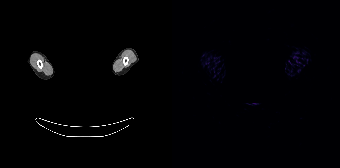
Two-panel axial: CT | PSMA PET, 68Ga tracer. PET matrix 168×168, 4.1 mm in-plane voxel size. A rectangle over the head was blacked out to remove identifiable facial features. Negative for PSMA-avid disease on this slice.